Technique: Two-panel axial: CT | PSMA PET, 18F-PSMA tracer. acquired on Siemens Biograph mCT Flow 20. slice 296 of 429. PET matrix 200×200, 4.1 mm in-plane voxel size.
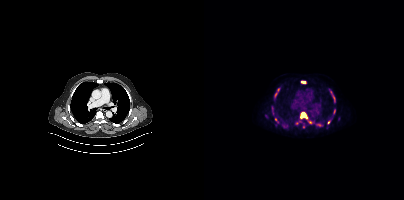
Findings: Coordinates are pixels of the whole 404×200 image, on the PET (right) panel. (showing 8 of 10 foci) PSMA-avid tumor lesion bounding boxes (x0, y0)-(x1, y1): (301, 112)-(306, 118) / (330, 92)-(335, 101) / (301, 81)-(305, 83) / (274, 92)-(277, 97) / (333, 109)-(335, 113) / (275, 118)-(278, 122). Small PSMA-avid foci (2 to 4 PET voxels across) near (center x, center y): (303, 126) / (328, 122).